Paired axial CT (left) and PSMA PET (right), [18F]PSMA-1007 tracer. PET matrix 256×256, 2.7 mm in-plane voxel size.
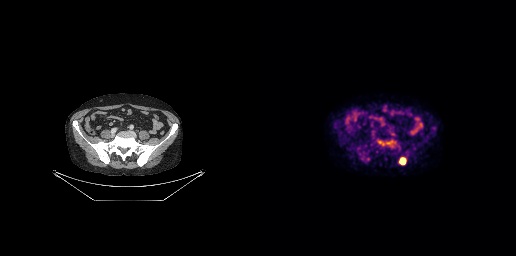
Coordinates are pixels of the whole 516×256 image, on the PET (right) panel. PSMA-avid tumor lesion bounding box (x1, y1, x2, y2): x1=399 y1=158 x2=405 y2=164.